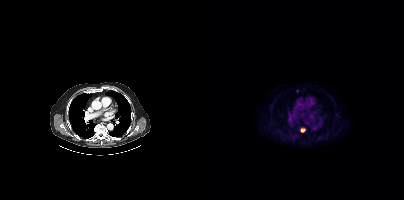
{"image_size":[404,200],"boxes_on":"pet_panel","coord_format":"x0,y0,x1,y1","lesion_bboxes":[],"small_foci_centers":[[302,130]],"modality":"PSMA PET/CT","view":"axial","tracer":"18F-PSMA"}